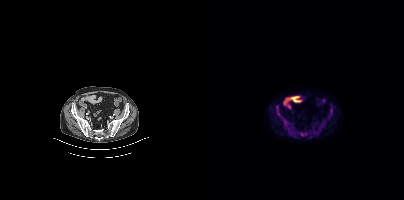
Coordinates are pixels of the whole 404×200 image, on the PET (right) panel. PSMA-avid tumor lesion bounding boxes (x0,y0,x1,y1): [282,118,289,127] [276,105,280,116] [299,132,307,136] [328,108,332,118].